Left: CT. Right: PSMA PET, same axial level, [18F]PSMA-1007 tracer.
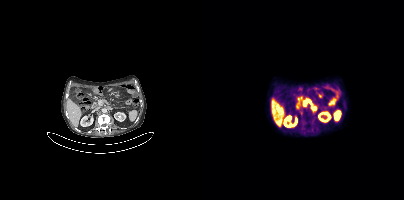
Coordinates are pixels of the whole 404×200 image, on the PET (right) panel. PSMA-avid tumor lesion bounding boxes:
| # | x0 | y0 | x1 | y1 |
|---|---|---|---|---|
| 1 | 303 | 100 | 308 | 106 |
| 2 | 297 | 96 | 301 | 100 |
Small PSMA-avid foci (2 to 4 PET voxels across) near (center x, center y): (320, 95); (301, 113); (309, 99).